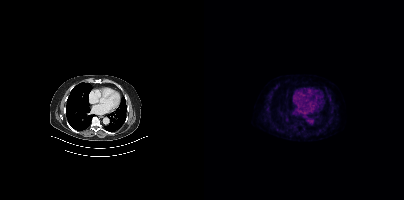
This slice has no annotated PSMA-avid lesion.